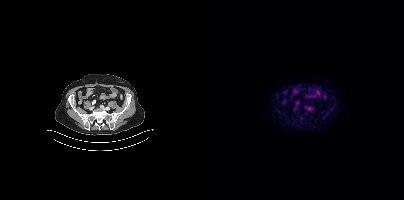
Coordinates are pixels of the whole 404×200 image, on the PET (right) panel. PSMA-avid tumor lesion bounding box (x0, y0)-(x1, y1): (299, 116)-(303, 120).